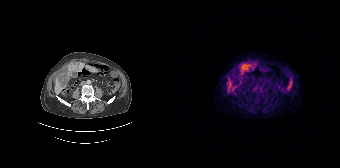
Coordinates are pixels of the whole 340×168 image, on the PET (right) panel. PSMA-avid tumor lesion bounding boxes (x0,y0,x1,y1): [241,64,249,70] [230,81,233,85].